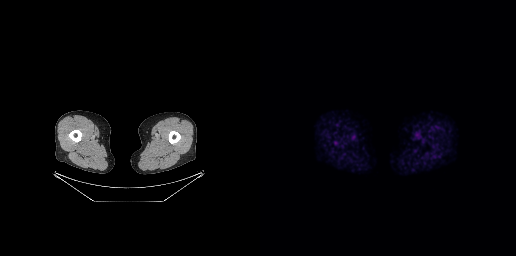
Technique: Two-panel axial: CT | PSMA PET, [18F]PSMA-1007 tracer. slice position z = -946 mm. PET matrix 256×256, 2.7 mm in-plane voxel size.
Findings: No PSMA-avid tumor lesions on this slice.